Two-panel axial: CT | PSMA PET, 18F-PSMA tracer. PET matrix 256×256, 2.7 mm in-plane voxel size.
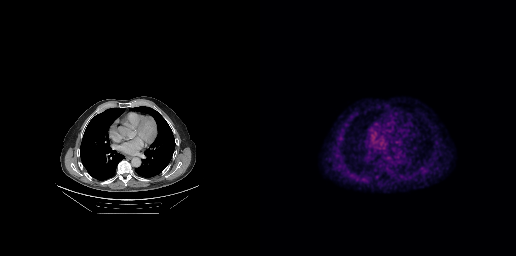
No tumor lesions annotated on this slice.